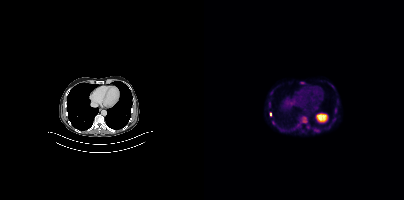
Two-panel axial: CT | PSMA PET, 18F tracer. Acquired on Siemens Biograph mCT Flow 20.
Coordinates are pixels of the whole 404×200 image, on the PET (right) panel. PSMA-avid tumor lesion bounding boxes:
| # | x0 | y0 | x1 | y1 |
|---|---|---|---|---|
| 1 | 300 | 116 | 307 | 123 |
| 2 | 300 | 82 | 304 | 84 |
| 3 | 270 | 112 | 271 | 116 |
Small PSMA-avid foci (2 to 4 PET voxels across) near (center x, center y): (269, 103); (335, 110); (271, 92).